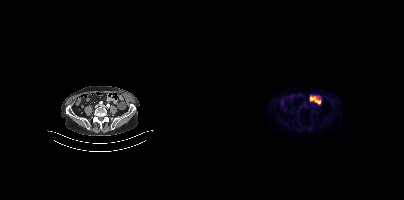
Findings: No tumor lesions annotated on this slice.
- Paired axial CT (left) and PSMA PET (right), [18F]PSMA-1007 tracer
- acquired on Siemens Biograph mCT Flow 20
- slice 133 of 389